- Two-panel axial: CT | PSMA PET, 18F-PSMA tracer
- slice position z = -1092 mm
- PET matrix 200×200, 4.1 mm in-plane voxel size
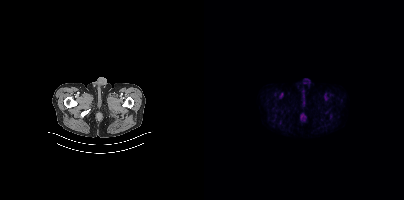
Findings: No tumor lesions annotated on this slice.